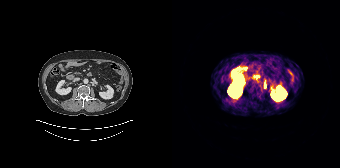
Coordinates are pixels of the whole 340×168 image, on the PET (right) panel. Small PSMA-avid focus (2 to 4 PET voxels across) near (center x, center y): (264, 86). Left: CT. Right: PSMA PET, same axial level, 68Ga tracer.